Left: CT. Right: PSMA PET, same axial level, 68Ga tracer. Acquired on GE Discovery 690.
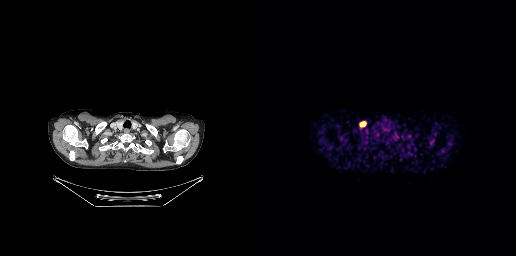
Coordinates are pixels of the whole 516×256 image, on the PET (right) panel. PSMA-avid tumor lesion bounding boxes:
| # | x0 | y0 | x1 | y1 |
|---|---|---|---|---|
| 1 | 360 | 122 | 365 | 126 |